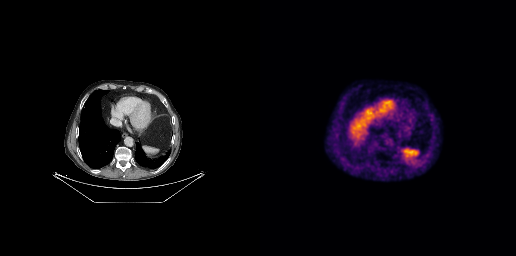
{"modality":"PSMA PET/CT","view":"axial","tracer":"[18F]PSMA-1007","image_size":[516,256],"boxes_on":"pet_panel","coord_format":"x0,y0,x1,y1","psma_avid_lesions":false}